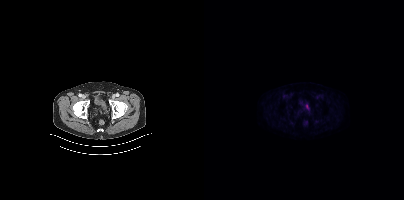
Left: CT. Right: PSMA PET, same axial level, [18F]PSMA-1007 tracer. Slice position z = -1606 mm. PET matrix 200×200, 4.1 mm in-plane voxel size. Only PSMA-avid lesion pieces thinner than 2 PET voxels on this slice (not listed).